modality: PSMA PET/CT | tracer: [18F]PSMA-1007 | view: axial | deidentification: privacy mask over head
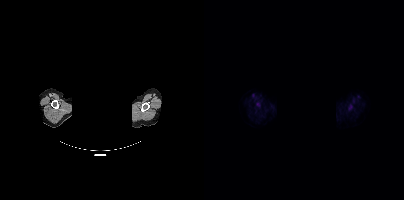
Coordinates are pixels of the whole 404×200 image, on the PET (right) panel. PSMA-avid tumor lesion bounding box (x0, y0)-(x1, y1): (349, 104)-(352, 108).